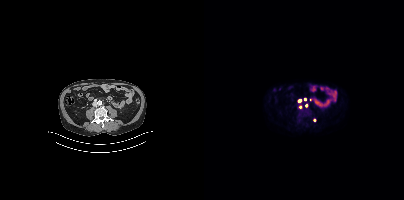
Paired axial CT (left) and PSMA PET (right), 18F tracer. PET matrix 200×200, 4.1 mm in-plane voxel size. Coordinates are pixels of the whole 404×200 image, on the PET (right) panel. (showing 4 of 6 foci) Small PSMA-avid foci (2 to 4 PET voxels across) near (center x, center y): (299, 100) / (310, 99) / (306, 105) / (300, 106).